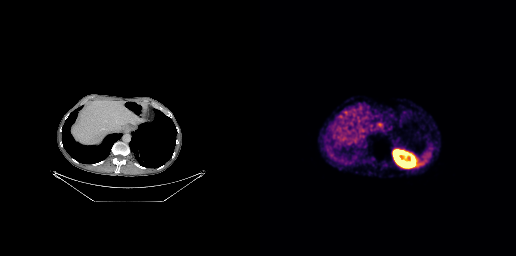
This slice has no annotated PSMA-avid lesion.